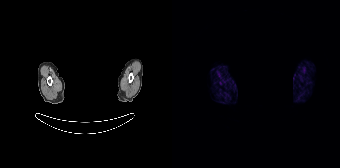
This slice has no annotated PSMA-avid lesion. Two-panel axial: CT | PSMA PET, 68Ga-PSMA tracer. Acquired on Siemens Biograph 64-4R TruePoint. Any black rectangle over the head is a privacy mask, not anatomy.